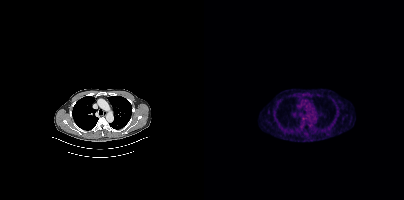
modality: PSMA PET/CT | tracer: 18F-PSMA | view: axial
No PSMA-avid tumor lesions on this slice.